Paired axial CT (left) and PSMA PET (right), 18F-PSMA tracer. PET matrix 200×200, 4.1 mm in-plane voxel size.
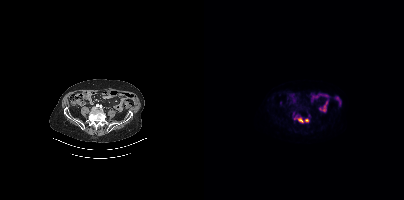
Coordinates are pixels of the whole 404×200 image, on the PET (right) panel. PSMA-avid tumor lesion bounding boxes (partial; 1 more focus not listed):
| # | x0 | y0 | x1 | y1 |
|---|---|---|---|---|
| 1 | 294 | 115 | 309 | 123 |